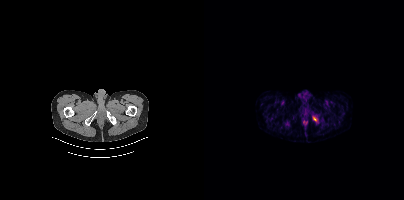
- Paired axial CT (left) and PSMA PET (right), 68Ga-PSMA tracer
- acquired on Siemens Biograph mCT Flow 20
- slice 30 of 409
- PET matrix 200×200, 4.1 mm in-plane voxel size
Findings: Coordinates are pixels of the whole 404×200 image, on the PET (right) panel. Small PSMA-avid focus (2 to 4 PET voxels across) near (center x, center y): (314, 118).